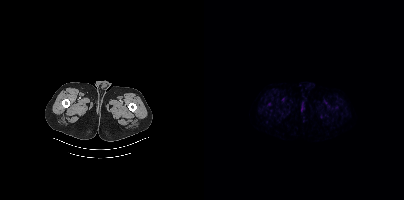
- Two-panel axial: CT | PSMA PET, 18F-PSMA tracer
- slice position z = -1519 mm
Findings: No PSMA-avid tumor lesions on this slice.